modality: PSMA PET/CT | tracer: 18F | view: axial | PET matrix: 200×200
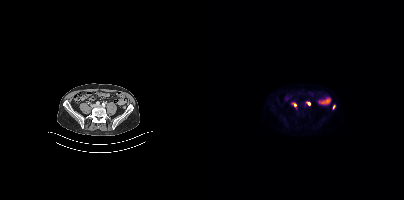
Coordinates are pixels of the whole 404×200 image, on the PET (right) panel. PSMA-avid tumor lesion bounding box (x1, y1, x2, y2): x1=306 y1=102 x2=310 y2=105. Small PSMA-avid foci (2 to 4 PET voxels across) near (center x, center y): (294, 104); (334, 106).